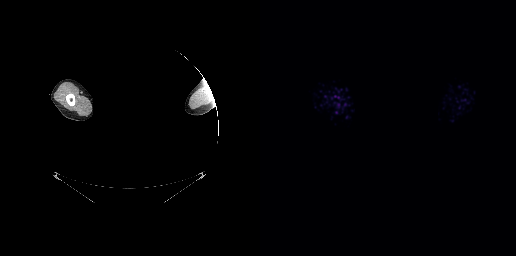
Technique: Paired axial CT (left) and PSMA PET (right), 18F tracer. slice position z = -8 mm. PET matrix 256×256, 2.7 mm in-plane voxel size.
Note: De-identified by setting a box covering the face to black before release.
Findings: No PSMA-avid tumor lesions on this slice.